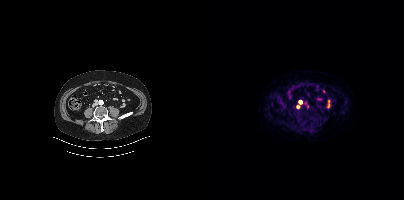
Findings: Coordinates are pixels of the whole 404×200 image, on the PET (right) panel. Small PSMA-avid foci (2 to 4 PET voxels across) near (center x, center y): (300, 102); (298, 106).
- Paired axial CT (left) and PSMA PET (right), 18F tracer
- PET matrix 200×200, 4.1 mm in-plane voxel size